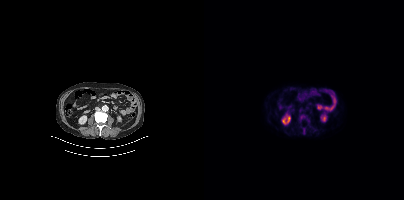
Findings: Coordinates are pixels of the whole 404×200 image, on the PET (right) panel. PSMA-avid tumor lesion bounding boxes (x0, y0)-(x1, y1): (301, 127)-(305, 134) | (300, 115)-(304, 119).
Technique: Left: CT. Right: PSMA PET, same axial level, 18F-PSMA tracer. PET matrix 200×200, 4.1 mm in-plane voxel size.